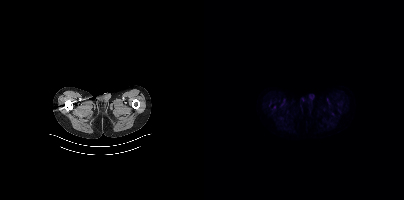
Technique: Two-panel axial: CT | PSMA PET, 18F tracer. acquired on Siemens Biograph mCT Flow 20. slice 30 of 401.
Findings: This slice has no annotated PSMA-avid lesion.